Two-panel axial: CT | PSMA PET, 18F tracer.
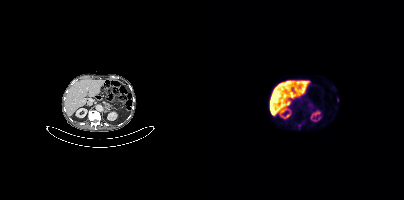
Coordinates are pixels of the whole 404×200 image, on the PET (right) panel. (showing 1 of 2 foci) Small PSMA-avid focus (2 to 4 PET voxels across) near (center x, center y): (337, 100).